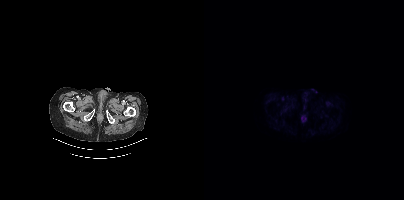
modality: PSMA PET/CT | tracer: 18F | view: axial
Negative for PSMA-avid disease on this slice.